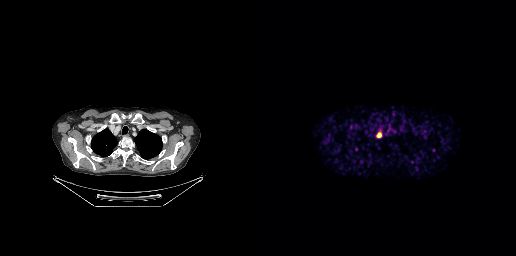
modality: PSMA PET/CT | tracer: [68Ga]Ga-PSMA-11 | view: axial | PET matrix: 256×256
Coordinates are pixels of the whole 516×256 image, on the PET (right) panel. PSMA-avid tumor lesion bounding box (x1, y1, x2, y2): x1=377 y1=132 x2=381 y2=137. Small PSMA-avid focus (2 to 4 PET voxels across) near (center x, center y): (379, 129).